Two-panel axial: CT | PSMA PET, 68Ga tracer.
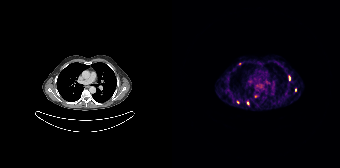
Coordinates are pixels of the whole 340×168 image, on the PET (right) panel. (showing 4 of 5 foci) Small PSMA-avid foci (2 to 4 PET voxels across) near (center x, center y): (289, 77); (240, 63); (247, 103); (295, 89).